Paired axial CT (left) and PSMA PET (right), [68Ga]Ga-PSMA-11 tracer. Acquired on Siemens Biograph mCT Flow 20. Slice 294 of 429. PET matrix 200×200, 4.1 mm in-plane voxel size.
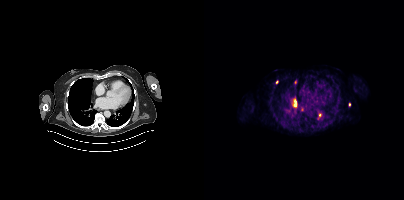
Coordinates are pixels of the whole 404×200 image, on the PET (right) panel. (showing 6 of 7 foci) Small PSMA-avid foci (2 to 4 PET voxels across) near (center x, center y): (277, 82); (295, 82); (295, 102); (301, 109); (295, 105); (319, 114).